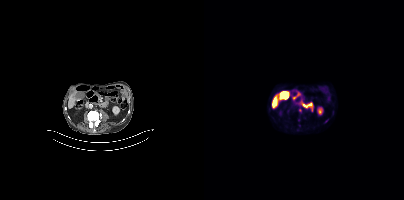
Only PSMA-avid lesion pieces thinner than 2 PET voxels on this slice (not listed). Left: CT. Right: PSMA PET, same axial level, [18F]PSMA-1007 tracer. Acquired on Siemens Biograph mCT Flow 20. Slice 155 of 375.